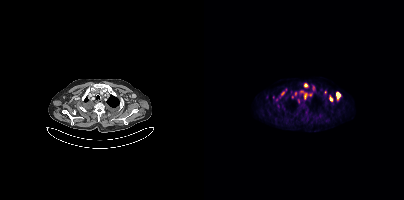
Findings: Coordinates are pixels of the whole 404×200 image, on the PET (right) panel. PSMA-avid tumor lesion bounding boxes (x0,y0,x1,y1): [300,90,307,99]; [336,92,340,100]; [304,83,307,87]; [330,96,332,101]; [297,98,300,103]; [313,86,314,90]. Small PSMA-avid foci (2 to 4 PET voxels across) near (center x, center y): (282, 93); (310, 95); (278, 106); (325, 92); (273, 97); (295, 93); (292, 96).
Technique: Paired axial CT (left) and PSMA PET (right), [18F]PSMA-1007 tracer. acquired on Siemens Biograph mCT Flow 20. slice 309 of 381. PET matrix 200×200, 4.1 mm in-plane voxel size.